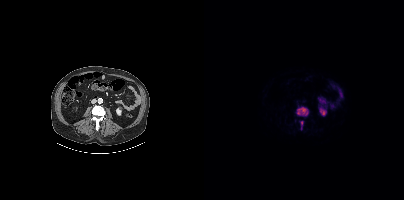
Two-panel axial: CT | PSMA PET, 18F-PSMA tracer. Acquired on Siemens Biograph mCT Flow 20. PET matrix 200×200, 4.1 mm in-plane voxel size.
Coordinates are pixels of the whole 404×200 image, on the PET (right) panel. PSMA-avid tumor lesion bounding boxes:
| # | x0 | y0 | x1 | y1 |
|---|---|---|---|---|
| 1 | 296 | 106 | 308 | 116 |
| 2 | 300 | 121 | 303 | 129 |